Technique: Paired axial CT (left) and PSMA PET (right), [18F]PSMA-1007 tracer. acquired on GE Discovery 690. slice position z = -335 mm.
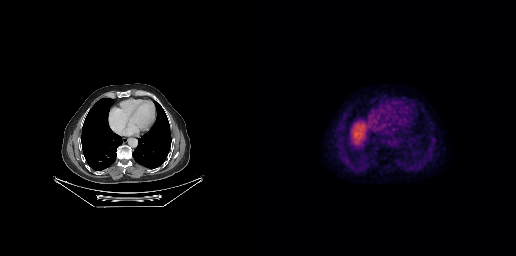
Findings: No tumor lesions annotated on this slice.